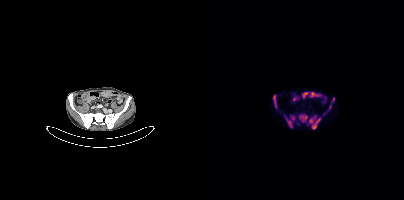
Technique: Two-panel axial: CT | PSMA PET, 18F tracer.
Findings: Coordinates are pixels of the whole 404×200 image, on the PET (right) panel. (showing 7 of 9 foci) PSMA-avid tumor lesion bounding boxes (x1, y1, x2, y2): x1=285 y1=115 x2=295 y2=127 | x1=299 y1=114 x2=307 y2=122 | x1=312 y1=118 x2=320 y2=129 | x1=273 y1=95 x2=276 y2=107 | x1=309 y1=118 x2=313 y2=122 | x1=328 y1=104 x2=331 y2=110 | x1=332 y1=97 x2=334 y2=102.